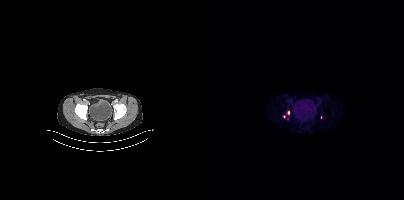
Coordinates are pixels of the whole 404×200 image, on the PET (right) panel. (showing 2 of 3 foci) Small PSMA-avid foci (2 to 4 PET voxels across) near (center x, center y): (288, 112); (284, 116). Two-panel axial: CT | PSMA PET, 18F-PSMA tracer. Slice 70 of 377. PET matrix 200×200, 4.1 mm in-plane voxel size.